modality: PSMA PET/CT | tracer: [18F]PSMA-1007 | view: axial | PET matrix: 200×200
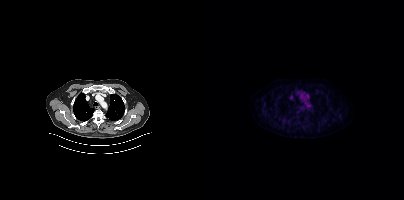
No PSMA-avid tumor lesions on this slice.